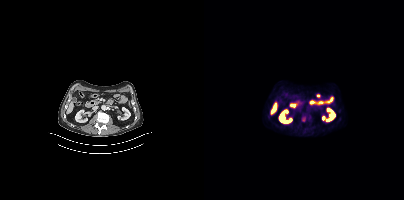
Two-panel axial: CT | PSMA PET, 18F-PSMA tracer. Slice 194 of 429. Coordinates are pixels of the whole 404×200 image, on the PET (right) panel. PSMA-avid tumor lesion bounding box (x0,y0,x1,y1): [302,117,305,121].